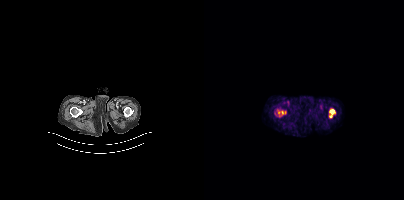
Coordinates are pixels of the whole 404×200 image, on the PET (right) panel. (showing 2 of 3 foci) PSMA-avid tumor lesion bounding box (x1, y1, x2, y2): x1=277 y1=109 x2=283 y2=116. Small PSMA-avid focus (2 to 4 PET voxels across) near (center x, center y): (275, 114).
modality: PSMA PET/CT | tracer: 18F-PSMA | view: axial